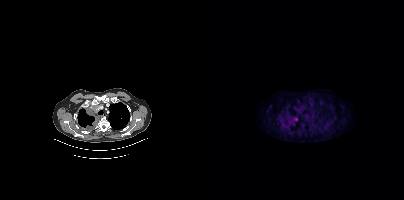
Coordinates are pixels of the whole 404×200 image, on the PET (right) panel. PSMA-avid tumor lesion bounding box (x1, y1, x2, y2): x1=290 y1=117 x2=297 y2=125.